Technique: Paired axial CT (left) and PSMA PET (right), 18F-PSMA tracer. acquired on Siemens Biograph mCT Flow 20. slice 348 of 377. PET matrix 200×200, 4.1 mm in-plane voxel size.
Note: A rectangular block over the head has been blanked out for de-identification.
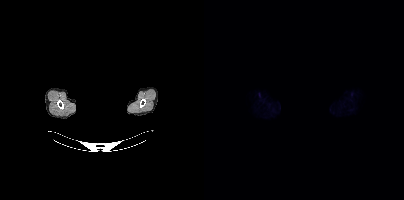
Findings: This slice has no annotated PSMA-avid lesion.